Left: CT. Right: PSMA PET, same axial level, 18F-PSMA tracer. Acquired on GE Discovery 690. Slice position z = -802 mm. PET matrix 256×256, 2.7 mm in-plane voxel size.
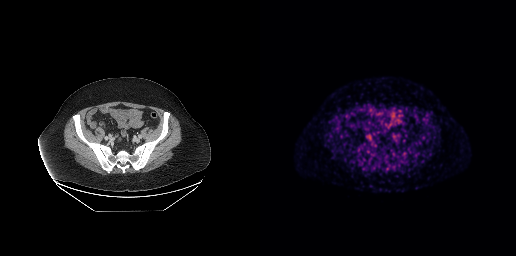
No PSMA-avid tumor lesions on this slice.